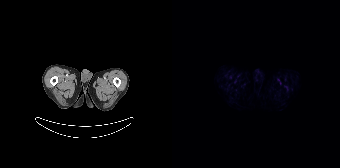
{"modality":"PSMA PET/CT","view":"axial","tracer":"[18F]PSMA-1007","image_size":[340,168],"boxes_on":"pet_panel","coord_format":"x0,y0,x1,y1","psma_avid_lesions":false}